Technique: Left: CT. Right: PSMA PET, same axial level, 68Ga-PSMA tracer.
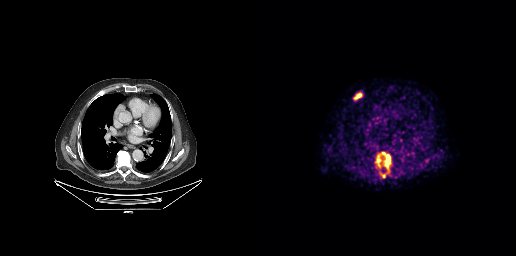
Findings: Coordinates are pixels of the whole 516×256 image, on the PET (right) panel. PSMA-avid tumor lesion bounding boxes (x1, y1, x2, y2): x1=375 y1=152 x2=391 y2=173; x1=353 y1=92 x2=362 y2=100; x1=380 y1=173 x2=385 y2=177.